- Two-panel axial: CT | PSMA PET, 18F-PSMA tracer
- slice 170 of 401
- PET matrix 200×200, 4.1 mm in-plane voxel size
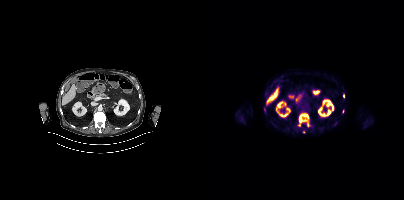
Findings: Coordinates are pixels of the whole 404×200 image, on the PET (right) panel. (showing 3 of 7 foci) PSMA-avid tumor lesion bounding box (x0,y0,x1,y1): [299,114,308,122]. Small PSMA-avid foci (2 to 4 PET voxels across) near (center x, center y): (343, 96); (264, 109).